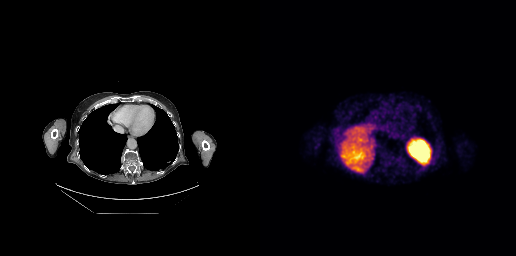
No PSMA-avid tumor lesions on this slice.